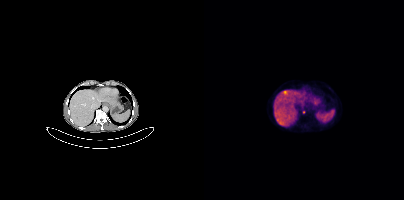
Only PSMA-avid lesion pieces thinner than 2 PET voxels on this slice (not listed).